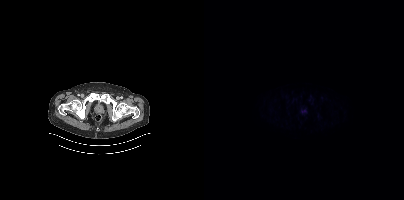
{"modality":"PSMA PET/CT","view":"axial","tracer":"18F-PSMA","image_size":[404,200],"boxes_on":"pet_panel","coord_format":"x0,y0,x1,y1","psma_avid_lesions":false}